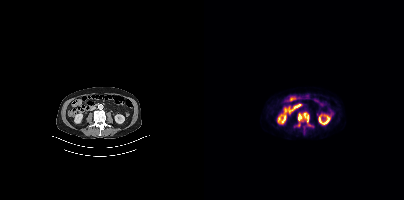
Coordinates are pixels of the whole 404×200 image, on the PET (right) panel. PSMA-avid tumor lesion bounding box (x0, y0)-(x1, y1): (298, 112)-(309, 126).
modality: PSMA PET/CT | tracer: [18F]PSMA-1007 | view: axial | PET matrix: 200×200